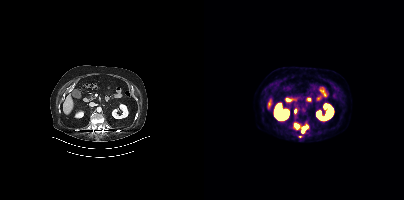
Coordinates are pixels of the whole 404×200 image, on the PET (right) panel. PSMA-avid tumor lesion bounding boxes (x0,y0,x1,y1): [294,123,299,129], [302,126,307,132]. Small PSMA-avid foci (2 to 4 PET voxels across) near (center x, center y): (295, 110), (300, 136).